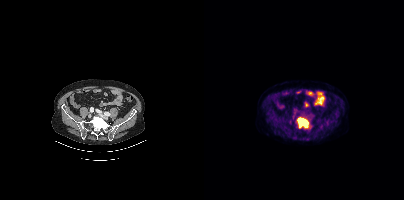
Coordinates are pixels of the whole 404×200 image, on the PET (right) panel. PSMA-avid tumor lesion bounding box (x0, y0)-(x1, y1): (297, 117)-(308, 127).